Paired axial CT (left) and PSMA PET (right), 18F tracer. Slice position z = -791 mm. PET matrix 200×200, 4.1 mm in-plane voxel size.
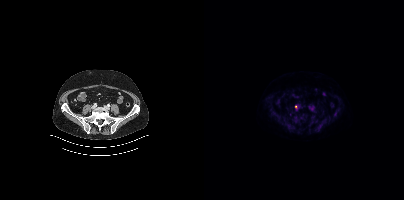
Coordinates are pixels of the whole 404×200 image, on the PET (right) panel. Small PSMA-avid focus (2 to 4 PET voxels across) near (center x, center y): (295, 106).